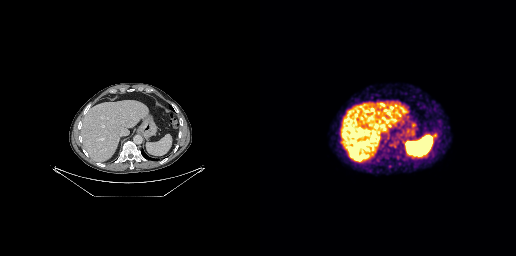
Two-panel axial: CT | PSMA PET, [68Ga]Ga-PSMA-11 tracer.
Coordinates are pixels of the whole 516×256 image, on the PET (right) panel. PSMA-avid tumor lesion bounding boxes:
| # | x0 | y0 | x1 | y1 |
|---|---|---|---|---|
| 1 | 434 | 133 | 437 | 137 |